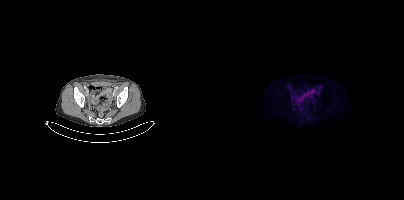
Two-panel axial: CT | PSMA PET, 18F-PSMA tracer. Acquired on Siemens Biograph mCT Flow 20. PET matrix 200×200, 4.1 mm in-plane voxel size. This slice has no annotated PSMA-avid lesion.